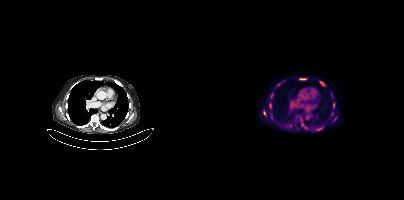
- Paired axial CT (left) and PSMA PET (right), 18F tracer
- slice position z = -540 mm
- PET matrix 200×200, 4.1 mm in-plane voxel size
Findings: Coordinates are pixels of the whole 404×200 image, on the PET (right) panel. (showing 7 of 11 foci) PSMA-avid tumor lesion bounding boxes (x0, y0)-(x1, y1): (319, 81)-(324, 85) | (299, 78)-(306, 79) | (269, 103)-(271, 108) | (317, 127)-(322, 130) | (263, 111)-(265, 115). Small PSMA-avid foci (2 to 4 PET voxels across) near (center x, center y): (272, 94) | (333, 106).